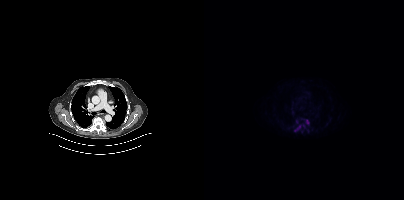
Findings: Coordinates are pixels of the whole 404×200 image, on the PET (right) panel. PSMA-avid tumor lesion bounding boxes (x1, y1, x2, y2): x1=296 y1=124 x2=304 y2=130 | x1=305 y1=119 x2=309 y2=125. Small PSMA-avid focus (2 to 4 PET voxels across) near (center x, center y): (297, 121).
Technique: Two-panel axial: CT | PSMA PET, 18F-PSMA tracer. PET matrix 200×200, 4.1 mm in-plane voxel size.